Paired axial CT (left) and PSMA PET (right), 18F-PSMA tracer. Slice 377 of 415. The face region was removed for patient privacy by blanking a rectangle over the head.
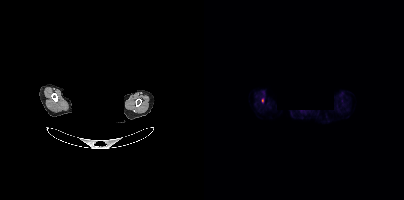
Coordinates are pixels of the whole 404×200 image, on the PET (right) panel. Small PSMA-avid focus (2 to 4 PET voxels across) near (center x, center y): (262, 100).